- Paired axial CT (left) and PSMA PET (right), 18F-PSMA tracer
- PET matrix 200×200, 4.1 mm in-plane voxel size
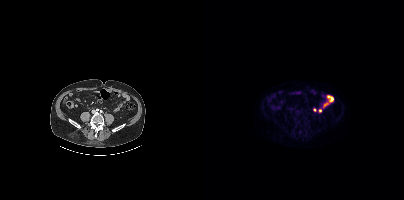
Findings: This slice has no annotated PSMA-avid lesion.